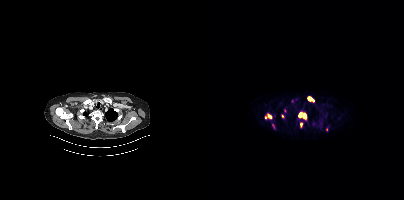
Coordinates are pixels of the whole 404×200 image, on the PET (right) panel. (showing 5 of 8 foci) PSMA-avid tumor lesion bounding boxes (x1, y1, x2, y2): x1=298 y1=112 x2=306 y2=119 | x1=307 y1=96 x2=314 y2=102 | x1=265 y1=113 x2=272 y2=118 | x1=300 y1=122 x2=302 y2=127. Small PSMA-avid focus (2 to 4 PET voxels across) near (center x, center y): (282, 116).
modality: PSMA PET/CT | tracer: 18F-PSMA | view: axial | PET matrix: 200×200